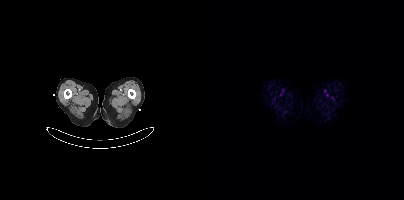
Findings: This slice has no annotated PSMA-avid lesion.
- Two-panel axial: CT | PSMA PET, [18F]PSMA-1007 tracer
- slice position z = -1790 mm
- PET matrix 200×200, 4.1 mm in-plane voxel size